Two-panel axial: CT | PSMA PET, 18F-PSMA tracer.
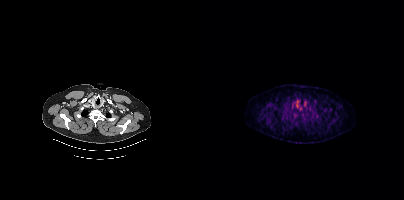
No tumor lesions annotated on this slice.